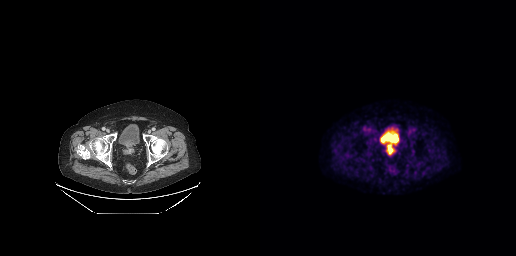
{"modality":"PSMA PET/CT","view":"axial","tracer":"18F","image_size":[516,256],"boxes_on":"pet_panel","coord_format":"x0,y0,x1,y1","lesion_bboxes":[[387,141,395,154]]}